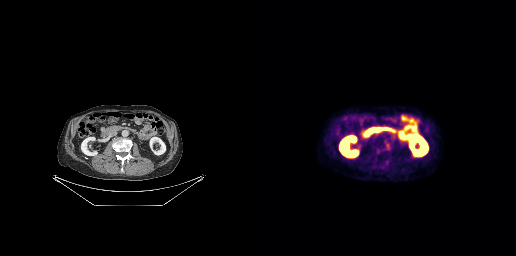
Paired axial CT (left) and PSMA PET (right), 18F tracer. PET matrix 256×256, 2.7 mm in-plane voxel size. Coordinates are pixels of the whole 516×256 image, on the PET (right) panel. PSMA-avid tumor lesion bounding boxes (x1, y1, x2, y2): x1=384 y1=139 x2=391 y2=148 / x1=390 y1=132 x2=395 y2=138 / x1=377 y1=149 x2=379 y2=153.